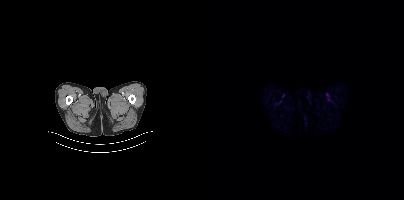
- Left: CT. Right: PSMA PET, same axial level, 18F tracer
- acquired on Siemens Biograph mCT Flow 20
- PET matrix 200×200, 4.1 mm in-plane voxel size
Findings: No PSMA-avid tumor lesions on this slice.